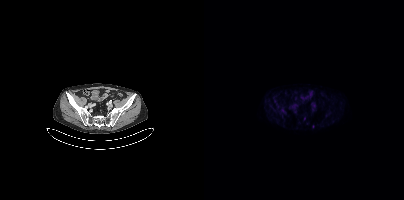
{"modality":"PSMA PET/CT","view":"axial","tracer":"18F-PSMA","image_size":[404,200],"boxes_on":"pet_panel","coord_format":"x0,y0,x1,y1","lesion_bboxes":[],"small_foci_centers":[[313,126]]}